Paired axial CT (left) and PSMA PET (right), 18F-PSMA tracer. Slice 258 of 452. PET matrix 200×200, 4.1 mm in-plane voxel size.
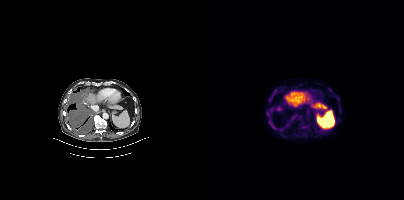
Coordinates are pixels of the whole 404×200 image, on the PET (right) panel. PSMA-avid tumor lesion bounding boxes (partial; 1 more focus not listed):
| # | x0 | y0 | x1 | y1 |
|---|---|---|---|---|
| 1 | 302 | 126 | 306 | 127 |
Small PSMA-avid foci (2 to 4 PET voxels across) near (center x, center y): (269, 98); (328, 89); (267, 114); (268, 121).